modality: PSMA PET/CT | tracer: [18F]PSMA-1007 | view: axial | PET matrix: 200×200
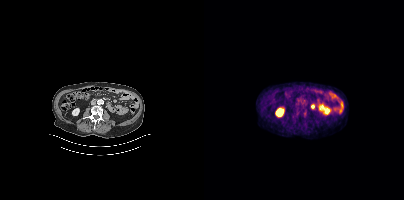
This slice has no annotated PSMA-avid lesion.